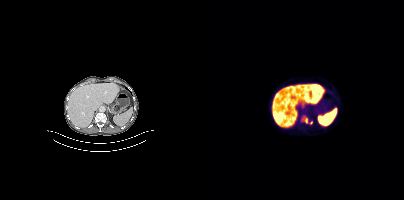
Coordinates are pixels of the whole 404×200 image, on the PET (right) panel. PSMA-avid tumor lesion bounding box (x0,y0,x1,y1): [301,115,312,124]. Paired axial CT (left) and PSMA PET (right), 18F-PSMA tracer. PET matrix 200×200, 4.1 mm in-plane voxel size.